Left: CT. Right: PSMA PET, same axial level, 18F-PSMA tracer.
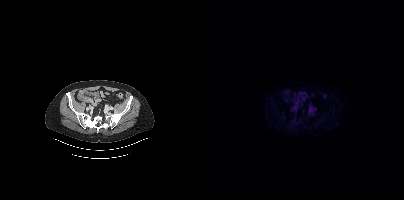
This slice has no annotated PSMA-avid lesion.